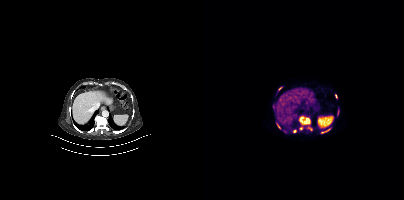
modality: PSMA PET/CT | tracer: 68Ga-PSMA | view: axial | PET matrix: 200×200
Coordinates are pixels of the whole 404×200 image, on the PET (right) panel. PSMA-avid tumor lesion bounding boxes (x0,y0,x1,y1): [299,116,310,124] [321,128,330,133] [299,126,303,130] [307,126,311,130] [276,122,280,129] [278,87,282,90] [335,94,337,98]. Small PSMA-avid foci (2 to 4 PET voxels across) near (center x, center y): (294, 131) (337, 114) (338, 110).